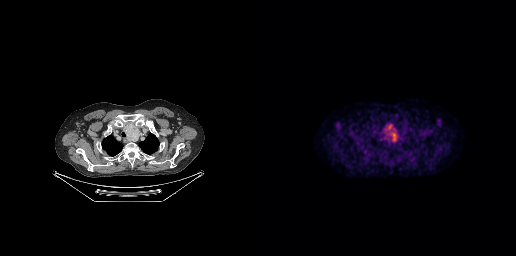
Coordinates are pixels of the whole 516×256 image, on the PET (right) panel. PSMA-avid tumor lesion bounding boxes (x0,y0,x1,y1): [384,124,398,142] [384,137,389,139].